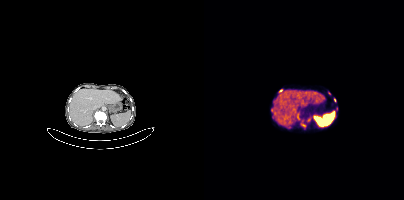
Technique: Two-panel axial: CT | PSMA PET, 68Ga tracer. slice position z = -797 mm.
Findings: Coordinates are pixels of the whole 404×200 image, on the PET (right) panel. (showing 7 of 9 foci) PSMA-avid tumor lesion bounding boxes (x0, y0)-(x1, y1): (271, 107)-(273, 112) | (298, 115)-(299, 119). Small PSMA-avid foci (2 to 4 PET voxels across) near (center x, center y): (280, 90) | (304, 126) | (336, 108) | (309, 117) | (334, 100).